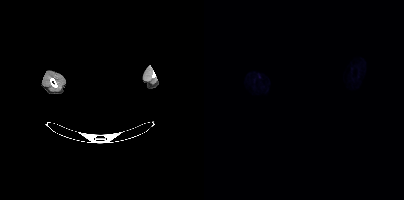
De-identified by setting a box covering the face to black before release.
Negative for PSMA-avid disease on this slice.